- Two-panel axial: CT | PSMA PET, 18F-PSMA tracer
- PET matrix 200×200, 4.1 mm in-plane voxel size
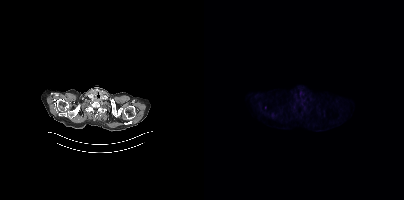
Findings: No PSMA-avid tumor lesions on this slice.